Left: CT. Right: PSMA PET, same axial level, [18F]PSMA-1007 tracer.
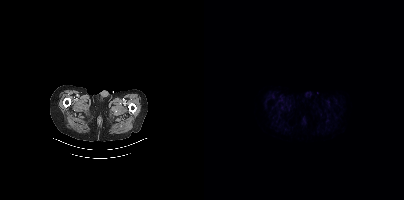
This slice has no annotated PSMA-avid lesion.